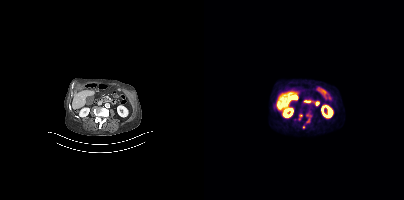
Coordinates are pixels of the whole 404×200 image, on the PET (right) panel. PSMA-avid tumor lesion bounding boxes (x0, y0)-(x1, y1): (306, 113)-(311, 122) | (299, 114)-(302, 119). Small PSMA-avid foci (2 to 4 PET voxels across) near (center x, center y): (303, 127) | (274, 109).